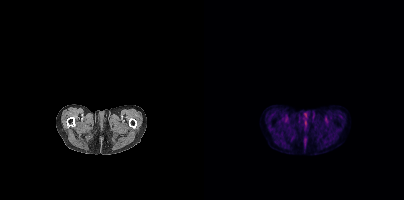
{"modality":"PSMA PET/CT","view":"axial","tracer":"18F-PSMA","image_size":[404,200],"boxes_on":"pet_panel","coord_format":"x0,y0,x1,y1","psma_avid_lesions":false}